Two-panel axial: CT | PSMA PET, [18F]PSMA-1007 tracer. Acquired on Siemens Biograph mCT Flow 20.
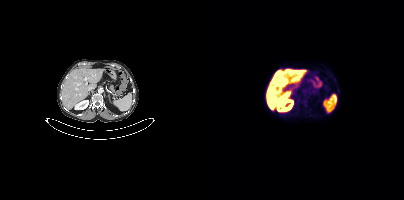
This slice has no annotated PSMA-avid lesion.